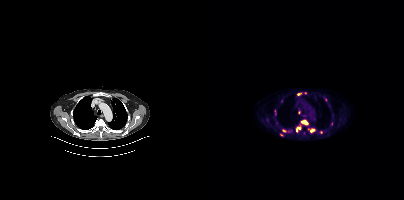
{"modality":"PSMA PET/CT","view":"axial","tracer":"18F","image_size":[404,200],"boxes_on":"pet_panel","coord_format":"x0,y0,x1,y1","partial":true,"lesion_bboxes":[[301,119,308,125],[296,125,301,131],[282,129,286,132]],"small_foci_centers":[[312,130],[299,112],[281,134],[325,99],[308,128]]}